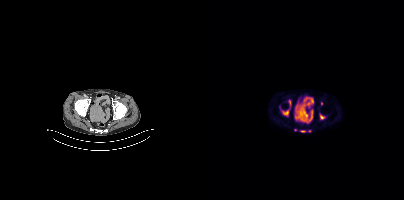
Coordinates are pixels of the whole 404×200 image, on the PET (right) panel. PSMA-avid tumor lesion bounding boxes (x1, y1, x2, y2): x1=282 y1=110 x2=288 y2=115; x1=300 y1=130 x2=305 y2=132; x1=289 y1=100 x2=290 y2=105. Small PSMA-avid foci (2 to 4 PET voxels across) near (center x, center y): (321, 116); (321, 103); (295, 129); (309, 130).